modality: PSMA PET/CT | tracer: 18F | view: axial | PET matrix: 200×200
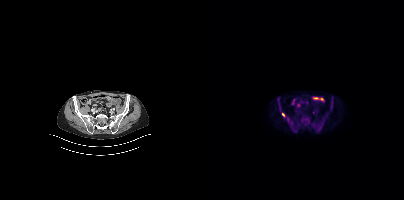
Coordinates are pixels of the whole 404×200 image, on the PET (right) panel. Small PSMA-avid focus (2 to 4 PET voxels across) near (center x, center y): (283, 114).